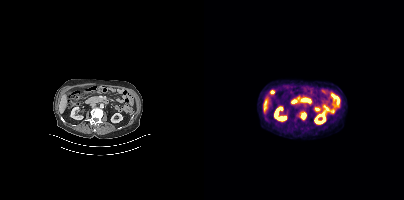
{"modality":"PSMA PET/CT","view":"axial","tracer":"18F","image_size":[404,200],"boxes_on":"pet_panel","coord_format":"x0,y0,x1,y1","lesion_bboxes":[[300,112,306,119]]}